modality: PSMA PET/CT | tracer: 18F | view: axial
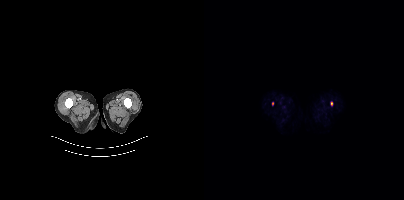
Coordinates are pixels of the whole 404×200 image, on the PET (right) panel. Small PSMA-avid foci (2 to 4 PET voxels across) near (center x, center y): (272, 103) / (331, 103).